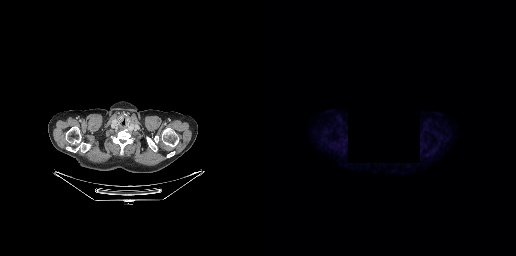
{"modality":"PSMA PET/CT","view":"axial","tracer":"[18F]PSMA-1007","image_size":[516,256],"boxes_on":"pet_panel","coord_format":"x0,y0,x1,y1","psma_avid_lesions":false,"deidentification":"region redacted"}